Left: CT. Right: PSMA PET, same axial level, 18F-PSMA tracer. Slice 128 of 442.
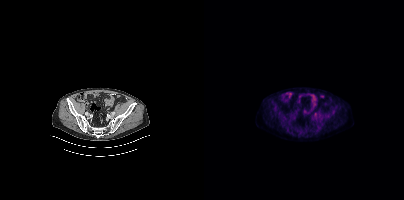
Coordinates are pixels of the whole 404×200 image, on the PET (right) panel. Small PSMA-avid focus (2 to 4 PET voxels across) near (center x, center y): (314, 114).